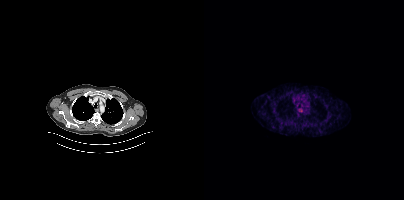
No PSMA-avid tumor lesions on this slice. Two-panel axial: CT | PSMA PET, 68Ga tracer. Slice position z = -966 mm.